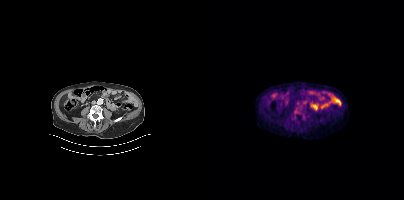
{"image_size":[404,200],"boxes_on":"pet_panel","coord_format":"x0,y0,x1,y1","psma_avid_lesions":false,"modality":"PSMA PET/CT","view":"axial","tracer":"18F"}